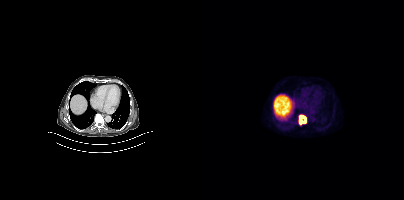
Coordinates are pixels of the whole 404×200 image, on the PET (right) panel. PSMA-avid tumor lesion bounding box (x0, y0)-(x1, y1): (298, 114)-(306, 125).
modality: PSMA PET/CT | tracer: [18F]PSMA-1007 | view: axial | PET matrix: 200×200